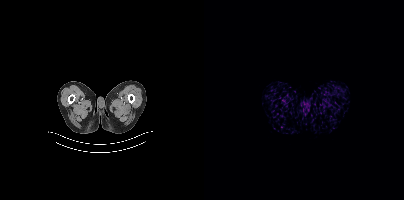
No PSMA-avid tumor lesions on this slice.